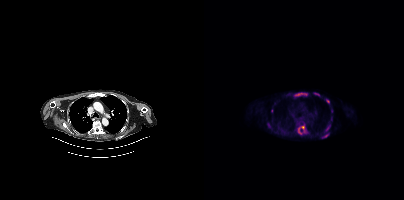
{"modality":"PSMA PET/CT","view":"axial","tracer":"18F-PSMA","image_size":[404,200],"boxes_on":"pet_panel","coord_format":"x0,y0,x1,y1","partial":true,"lesion_bboxes":[[298,125,305,134],[296,92,307,95],[321,133,328,137],[325,125,330,131],[326,99,329,103],[314,93,319,95]],"small_foci_centers":[[271,110],[331,111],[310,113]]}